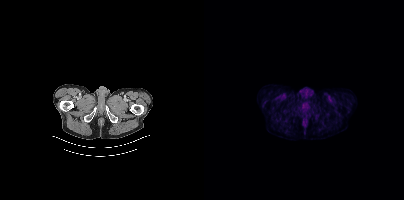
Findings: This slice has no annotated PSMA-avid lesion.
- Paired axial CT (left) and PSMA PET (right), 18F-PSMA tracer
- PET matrix 200×200, 4.1 mm in-plane voxel size